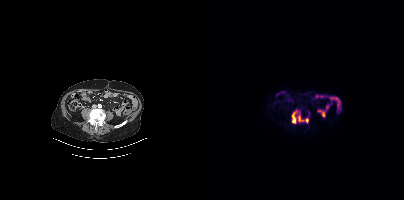
Paired axial CT (left) and PSMA PET (right), [18F]PSMA-1007 tracer. Coordinates are pixels of the whole 404×200 image, on the PET (right) panel. (showing 1 of 2 foci) PSMA-avid tumor lesion bounding box (x1, y1, x2, y2): x1=291 y1=109 x2=308 y2=124.